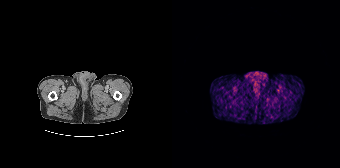
No tumor lesions annotated on this slice.